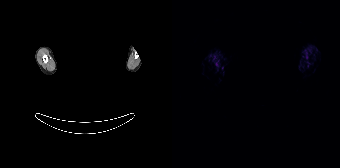
A rectangular block over the head has been blanked out for de-identification. Left: CT. Right: PSMA PET, same axial level, 68Ga tracer. Slice position z = -78 mm. PET matrix 168×168, 4.1 mm in-plane voxel size. Negative for PSMA-avid disease on this slice.